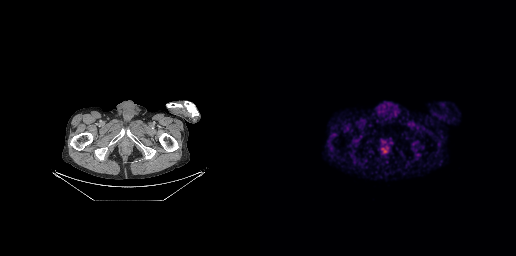
Left: CT. Right: PSMA PET, same axial level, 68Ga-PSMA tracer. Acquired on GE Discovery 690. Slice 50 of 263. No tumor lesions annotated on this slice.